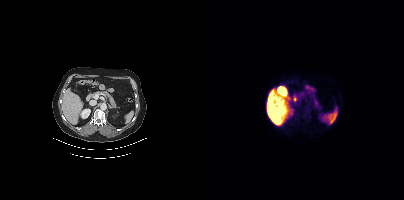
modality: PSMA PET/CT | tracer: 18F-PSMA | view: axial
This slice has no annotated PSMA-avid lesion.